Two-panel axial: CT | PSMA PET, 18F tracer.
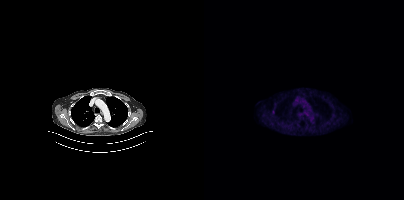
Coordinates are pixels of the whole 404×200 image, on the PET (right) panel. Small PSMA-avid focus (2 to 4 PET voxels across) near (center x, center y): (273, 111).